modality: PSMA PET/CT | tracer: [68Ga]Ga-PSMA-11 | view: axial
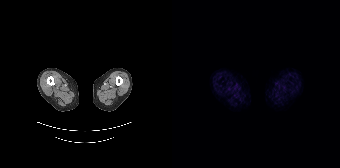
No PSMA-avid tumor lesions on this slice.